modality: PSMA PET/CT | tracer: [18F]PSMA-1007 | view: axial | PET matrix: 168×168
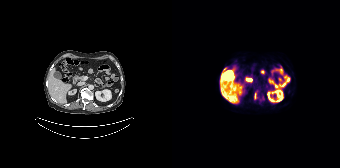
Coordinates are pixels of the whole 340×168 image, on the PET (right) panel. PSMA-avid tumor lesion bounding boxes (x0, y0)-(x1, y1): (229, 96)-(234, 100); (254, 93)-(256, 99).